- Left: CT. Right: PSMA PET, same axial level, 18F tracer
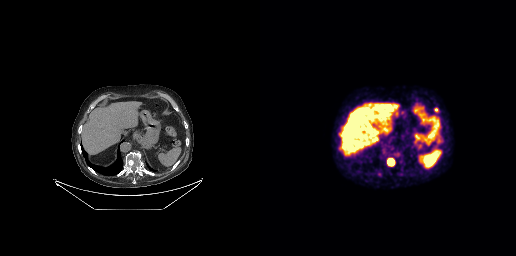
Findings: Coordinates are pixels of the whole 516×256 image, on the PET (right) panel. PSMA-avid tumor lesion bounding boxes (x0, y0)-(x1, y1): (387, 158)-(395, 166); (434, 108)-(438, 111).